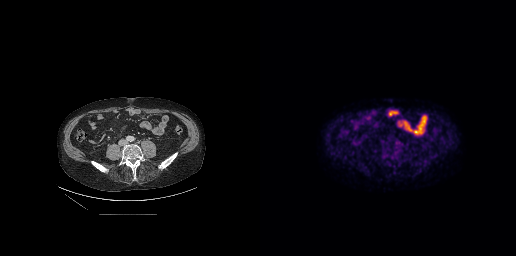
Left: CT. Right: PSMA PET, same axial level, 18F tracer.
Coordinates are pixels of the whole 516×256 image, on the PET (right) panel. PSMA-avid tumor lesion bounding boxes:
| # | x0 | y0 | x1 | y1 |
|---|---|---|---|---|
| 1 | 394 | 139 | 401 | 146 |